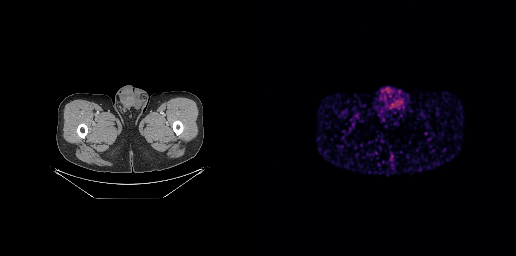
{"modality":"PSMA PET/CT","view":"axial","tracer":"[68Ga]Ga-PSMA-11","image_size":[516,256],"boxes_on":"pet_panel","coord_format":"x0,y0,x1,y1","psma_avid_lesions":false}